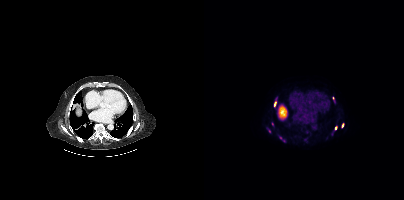
Coordinates are pixels of the whole 404×200 image, on the PET (right) panel. (showing 6 of 8 foci) PSMA-avid tumor lesion bounding box (x0, y0)-(x1, y1): (274, 101)-(276, 106). Small PSMA-avid foci (2 to 4 PET voxels across) near (center x, center y): (272, 124); (342, 125); (335, 128); (269, 131); (280, 137).